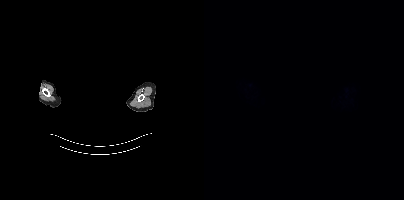
The face region was removed for patient privacy by blanking a rectangle over the head. Two-panel axial: CT | PSMA PET, [18F]PSMA-1007 tracer. Acquired on Siemens Biograph mCT Flow 20. PET matrix 200×200, 4.1 mm in-plane voxel size. No tumor lesions annotated on this slice.